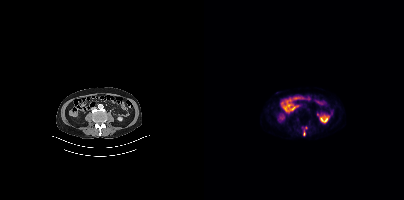
Only PSMA-avid lesion pieces thinner than 2 PET voxels on this slice (not listed).